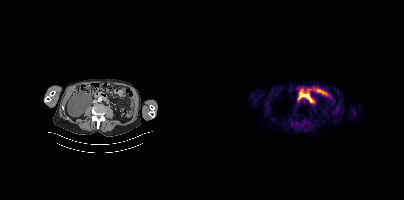
No tumor lesions annotated on this slice.